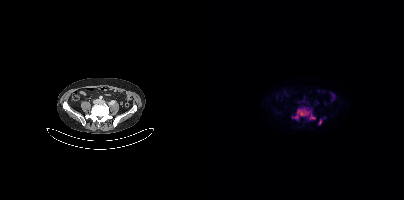
Coordinates are pixels of the whole 404×200 image, on the PET (right) panel. (showing 2 of 3 foci) PSMA-avid tumor lesion bounding boxes (x0,y0,x1,y1): [292,108,315,119] [318,119,322,124].